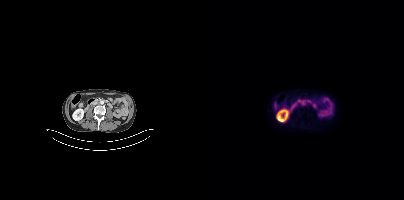
{"modality":"PSMA PET/CT","view":"axial","tracer":"[18F]PSMA-1007","image_size":[404,200],"boxes_on":"pet_panel","coord_format":"x0,y0,x1,y1","lesion_bboxes":[[300,100,305,105]]}